Left: CT. Right: PSMA PET, same axial level, 18F-PSMA tracer. Acquired on Siemens Biograph mCT Flow 20. Slice 268 of 387. PET matrix 200×200, 4.1 mm in-plane voxel size.
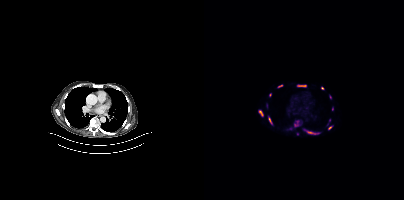
Coordinates are pixels of the whole 404×200 image, on the PET (right) panel. (showing 12 of 14 foci) PSMA-avid tumor lesion bounding boxes (x0,y0,x1,y1): [297,85,306,86], [258,110,263,115], [269,118,272,123], [278,85,282,87], [308,132,313,133]. Small PSMA-avid foci (2 to 4 PET voxels across) near (center x, center y): (329, 127), (322, 88), (270, 95), (332, 109), (305, 130), (318, 133), (297, 133).